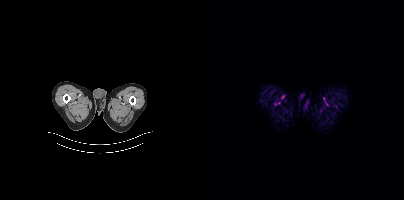
Two-panel axial: CT | PSMA PET, [18F]PSMA-1007 tracer. Slice position z = -908 mm. No tumor lesions annotated on this slice.